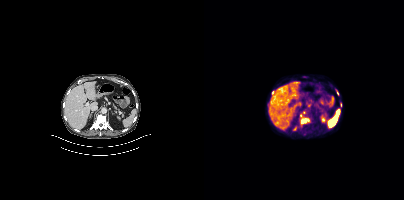
Coordinates are pixels of the whole 404×200 image, on the PET (right) panel. (showing 5 of 6 foci) PSMA-avid tumor lesion bounding box (x0,y0,x1,y1): [300,115,310,126]. Small PSMA-avid foci (2 to 4 PET voxels across) near (center x, center y): (304, 112) (295, 128) (272, 92) (337, 92). Paired axial CT (left) and PSMA PET (right), 18F tracer. PET matrix 200×200, 4.1 mm in-plane voxel size.